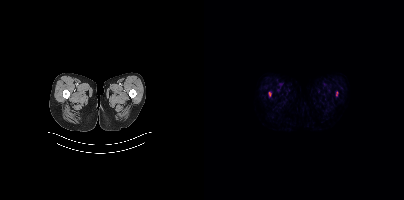
- Two-panel axial: CT | PSMA PET, [18F]PSMA-1007 tracer
- slice position z = -1582 mm
Findings: Coordinates are pixels of the whole 404×200 image, on the PET (right) panel. Small PSMA-avid focus (2 to 4 PET voxels across) near (center x, center y): (269, 93).